modality: PSMA PET/CT | tracer: [18F]PSMA-1007 | view: axial | PET matrix: 200×200
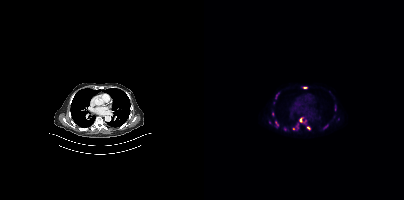
Coordinates are pixels of the whole 404×200 image, on the PET (right) panel. (showing 3 of 4 foci) Small PSMA-avid foci (2 to 4 PET voxels across) near (center x, center y): (300, 119), (305, 87), (308, 128).